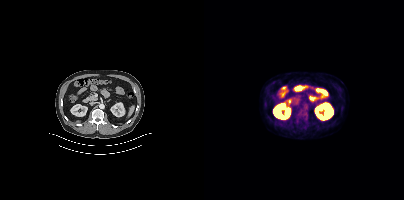
No tumor lesions annotated on this slice.